- Two-panel axial: CT | PSMA PET, [18F]PSMA-1007 tracer
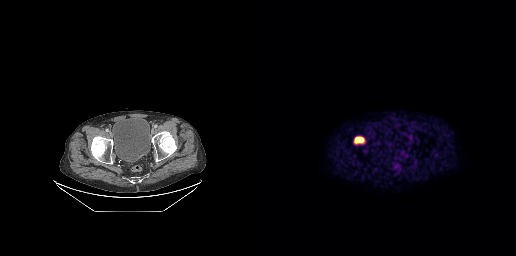
Findings: Coordinates are pixels of the whole 516×256 image, on the PET (right) panel. PSMA-avid tumor lesion bounding box (x0, y0)-(x1, y1): (355, 137)-(363, 142).